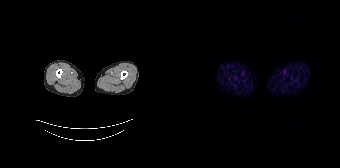
No PSMA-avid tumor lesions on this slice. Two-panel axial: CT | PSMA PET, [68Ga]Ga-PSMA-11 tracer. Slice 14 of 195.